modality: PSMA PET/CT | tracer: 18F-PSMA | view: axial | PET matrix: 200×200 | redaction: facial region redacted
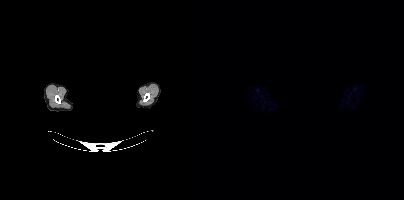
No PSMA-avid tumor lesions on this slice.